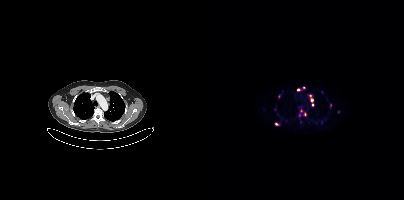
- Left: CT. Right: PSMA PET, same axial level, 68Ga tracer
- slice 316 of 411
- PET matrix 200×200, 4.1 mm in-plane voxel size
Findings: Coordinates are pixels of the whole 404×200 image, on the PET (right) panel. (showing 10 of 16 foci) Small PSMA-avid foci (2 to 4 PET voxels across) near (center x, center y): (312, 100) (277, 124) (304, 87) (298, 89) (312, 105) (330, 105) (300, 114) (278, 96) (301, 110) (338, 111).